- Left: CT. Right: PSMA PET, same axial level, 18F-PSMA tracer
- slice position z = 237 mm
- PET matrix 200×200, 4.1 mm in-plane voxel size
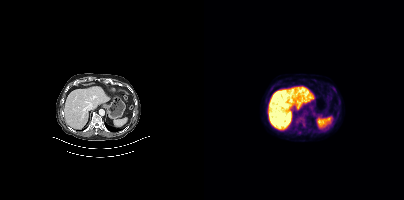
Findings: Coordinates are pixels of the whole 404×200 image, on the PET (right) panel. PSMA-avid tumor lesion bounding box (x0,y0,x1,y1): [301,120,305,126].